Technique: Two-panel axial: CT | PSMA PET, [68Ga]Ga-PSMA-11 tracer. acquired on Siemens Biograph 64-4R TruePoint.
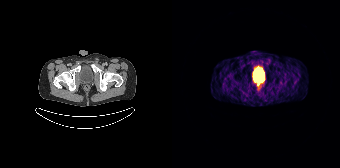
Findings: Coordinates are pixels of the whole 340×168 image, on the PET (right) panel. Small PSMA-avid focus (2 to 4 PET voxels across) near (center x, center y): (258, 84).